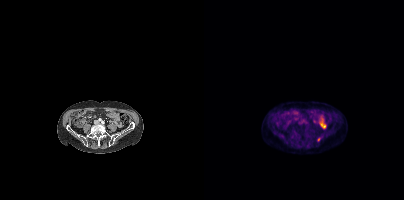
{"modality":"PSMA PET/CT","view":"axial","tracer":"18F","image_size":[404,200],"boxes_on":"pet_panel","coord_format":"x0,y0,x1,y1","lesion_bboxes":[],"small_foci_centers":[[318,139]]}